Left: CT. Right: PSMA PET, same axial level, 18F-PSMA tracer. Acquired on Siemens Biograph mCT Flow 20. Slice 350 of 401. PET matrix 200×200, 4.1 mm in-plane voxel size. An anonymization step blacked out a rectangle over the head in this scan.
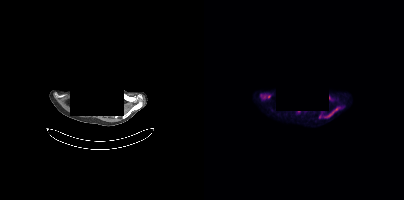
Coordinates are pixels of the whole 404×200 image, on the PET (right) panel. PSMA-avid tumor lesion bounding boxes:
| # | x0 | y0 | x1 | y1 |
|---|---|---|---|---|
| 1 | 330 | 108 | 337 | 115 |
| 2 | 323 | 115 | 327 | 118 |
Small PSMA-avid focus (2 to 4 PET voxels across) near (center x, center y): (268, 96).